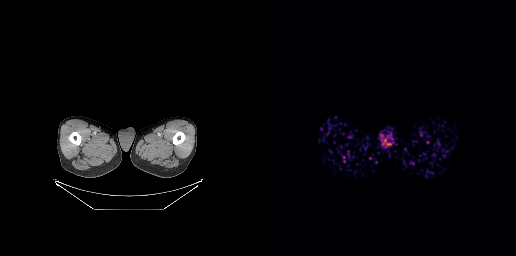
Technique: Left: CT. Right: PSMA PET, same axial level, [68Ga]Ga-PSMA-11 tracer. acquired on GE Discovery 690.
Findings: Negative for PSMA-avid disease on this slice.